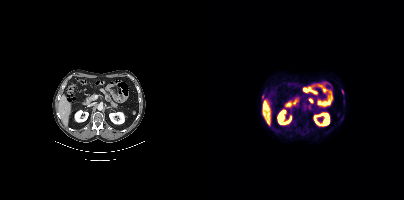
Coordinates are pixels of the whole 404×200 image, on the PET (right) panel. PSMA-avid tumor lesion bounding box (x1, y1, x2, y2): x1=341 y1=89 x2=343 y2=94. Small PSMA-avid focus (2 to 4 PET voxels across) near (center x, center y): (262, 95).
modality: PSMA PET/CT | tracer: 18F-PSMA | view: axial | PET matrix: 200×200